Paired axial CT (left) and PSMA PET (right), 68Ga tracer. Acquired on Siemens Biograph 64-4R TruePoint. Slice position z = -724 mm.
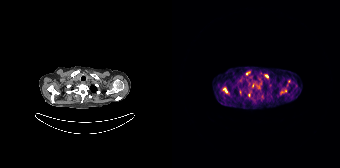
Coordinates are pixels of the whole 340×168 image, on the PET (right) panel. (showing 6 of 10 foci) PSMA-avid tumor lesion bounding boxes (x0, y0)-(x1, y1): (223, 88)-(227, 92); (239, 89)-(241, 94). Small PSMA-avid foci (2 to 4 PET voxels across) near (center x, center y): (246, 73); (266, 76); (281, 93); (285, 90).